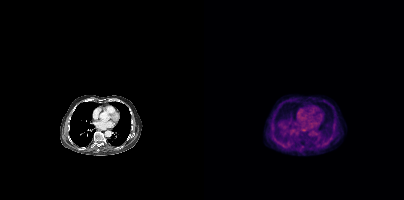
Coordinates are pixels of the whole 404×200 image, on the PET (right) panel. Small PSMA-avid focus (2 to 4 PET voxels across) near (center x, center y): (302, 146). Two-panel axial: CT | PSMA PET, 18F-PSMA tracer. Slice 248 of 389. PET matrix 200×200, 4.1 mm in-plane voxel size.